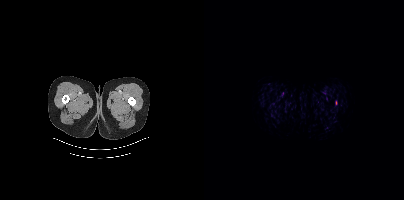
Coordinates are pixels of the whole 404×200 image, on the PET (right) panel. Small PSMA-avid focus (2 to 4 PET voxels across) near (center x, center y): (336, 102).
modality: PSMA PET/CT | tracer: 18F | view: axial | PET matrix: 200×200